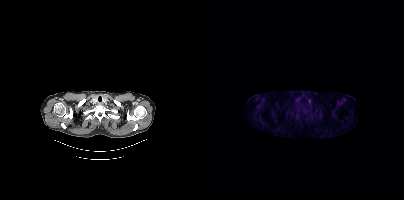
modality: PSMA PET/CT | tracer: 18F | view: axial
Negative for PSMA-avid disease on this slice.